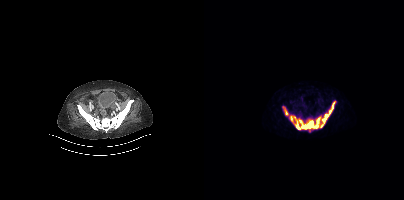
modality: PSMA PET/CT | tracer: 68Ga-PSMA | view: axial
Coordinates are pixels of the whole 404×200 image, on the PET (right) panel. (showing 10 of 11 foci) PSMA-avid tumor lesion bounding boxes (x0,y0,x1,y1): [295,123,302,129], [285,111,290,117], [326,110,331,116], [331,101,335,109], [312,124,316,128]. Small PSMA-avid foci (2 to 4 PET voxels across) near (center x, center y): (299, 120), (295, 118), (308, 121), (318, 118), (282, 106).